- Two-panel axial: CT | PSMA PET, 68Ga tracer
- acquired on Siemens Biograph mCT Flow 20
- slice 55 of 452
- PET matrix 200×200, 4.1 mm in-plane voxel size
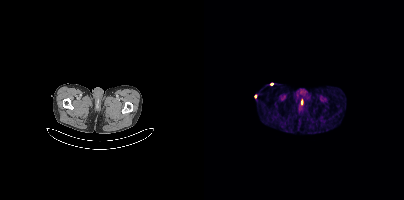
Findings: No PSMA-avid tumor lesions on this slice.